A rectangle over the head was blacked out to remove identifiable facial features. Left: CT. Right: PSMA PET, same axial level, 18F tracer.
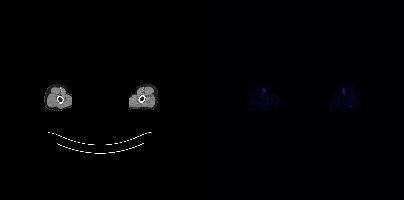
No PSMA-avid tumor lesions on this slice.